Left: CT. Right: PSMA PET, same axial level, 18F-PSMA tracer. Acquired on Siemens Biograph mCT Flow 20. PET matrix 200×200, 4.1 mm in-plane voxel size.
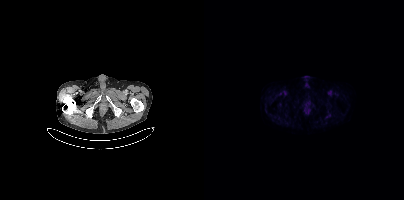
No PSMA-avid tumor lesions on this slice.